Two-panel axial: CT | PSMA PET, 18F tracer. Slice position z = -980 mm. PET matrix 200×200, 4.1 mm in-plane voxel size.
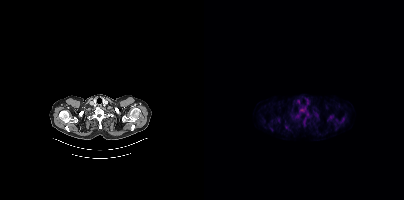
Coordinates are pixels of the whole 404×200 image, on the PET (right) panel. PSMA-avid tumor lesion bounding box (x1, y1, x2, y2): x1=300 y1=108 x2=304 y2=112. Small PSMA-avid focus (2 to 4 PET voxels across) near (center x, center y): (286, 126).